modality: PSMA PET/CT | tracer: 18F | view: axial
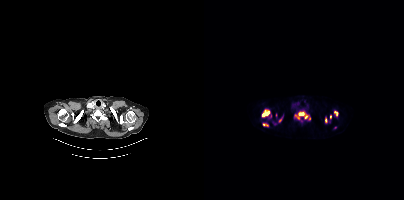
Coordinates are pixels of the whole 404×200 image, on the PET (right) panel. (showing 7 of 8 foci) PSMA-avid tumor lesion bounding boxes (x0,y0,x1,y1): [295,111,307,119], [262,110,269,116], [334,111,338,115], [325,118,326,122], [263,124,267,125]. Small PSMA-avid foci (2 to 4 PET voxels across) near (center x, center y): (330, 116), (309, 118).